- Paired axial CT (left) and PSMA PET (right), [68Ga]Ga-PSMA-11 tracer
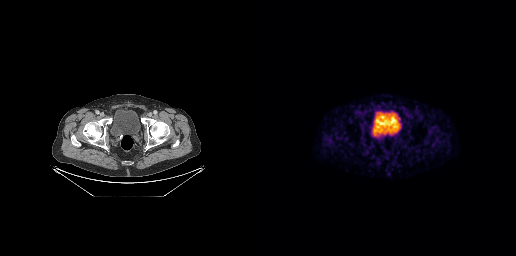
Findings: Negative for PSMA-avid disease on this slice.